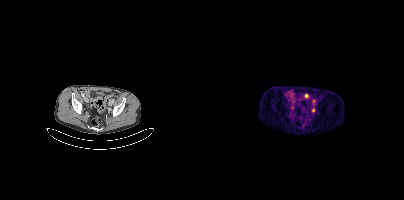
{"modality":"PSMA PET/CT","view":"axial","tracer":"68Ga","image_size":[404,200],"boxes_on":"pet_panel","coord_format":"x0,y0,x1,y1","lesion_bboxes":[],"small_foci_centers":[[313,109],[313,101]]}